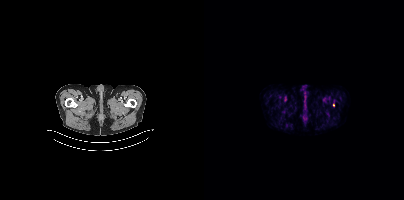
Findings: Coordinates are pixels of the whole 404×200 image, on the PET (right) panel. Small PSMA-avid focus (2 to 4 PET voxels across) near (center x, center y): (333, 105).
Technique: Left: CT. Right: PSMA PET, same axial level, 18F tracer. acquired on Siemens Biograph mCT Flow 20. PET matrix 200×200, 4.1 mm in-plane voxel size.